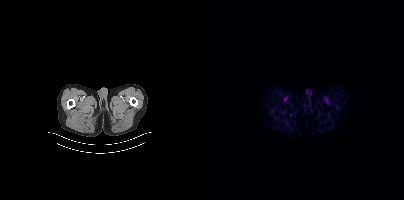
Negative for PSMA-avid disease on this slice.